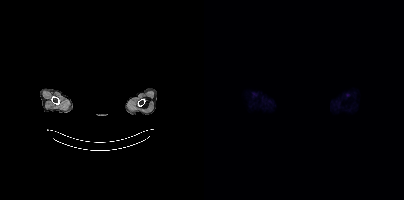
No PSMA-avid tumor lesions on this slice.
modality: PSMA PET/CT | tracer: [18F]PSMA-1007 | view: axial | deidentification: rectangular block over head set to black